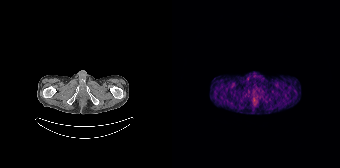
{"image_size":[340,168],"boxes_on":"pet_panel","coord_format":"x0,y0,x1,y1","psma_avid_lesions":false,"modality":"PSMA PET/CT","view":"axial","tracer":"68Ga"}